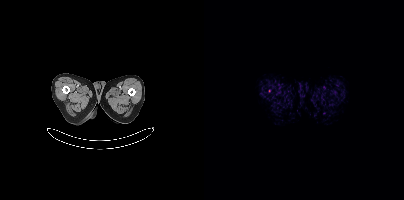
{"modality":"PSMA PET/CT","view":"axial","tracer":"18F-PSMA","image_size":[404,200],"boxes_on":"pet_panel","coord_format":"x0,y0,x1,y1","partial":true,"lesion_bboxes":[]}